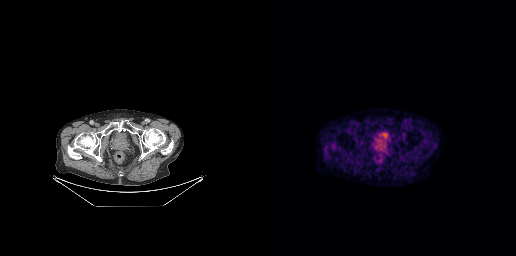
Paired axial CT (left) and PSMA PET (right), 18F-PSMA tracer. Acquired on GE Discovery 690. Slice position z = -794 mm. PET matrix 256×256, 2.7 mm in-plane voxel size. No tumor lesions annotated on this slice.